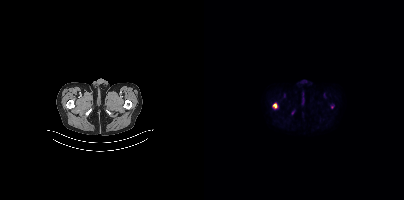
Coordinates are pixels of the whole 404×200 image, on the PET (right) panel. PSMA-avid tumor lesion bounding box (x0, y0)-(x1, y1): (273, 103)-(277, 108).